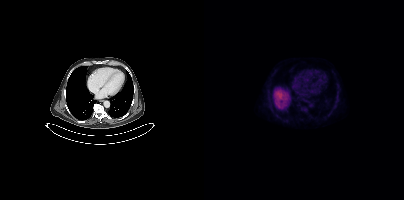
Coordinates are pixels of the whole 404×200 image, on the PET (right) panel. Small PSMA-avid focus (2 to 4 PET voxels across) near (center x, center y): (304, 109).
modality: PSMA PET/CT | tracer: [18F]PSMA-1007 | view: axial | PET matrix: 200×200